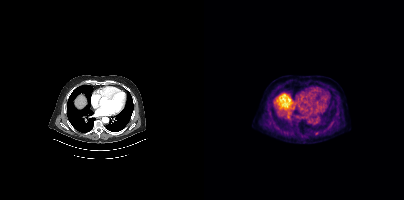
Coordinates are pixels of the whole 404×200 image, on the PET (right) panel. Small PSMA-avid focus (2 to 4 PET voxels across) near (center x, center y): (316, 132). Paired axial CT (left) and PSMA PET (right), [18F]PSMA-1007 tracer. PET matrix 200×200, 4.1 mm in-plane voxel size.